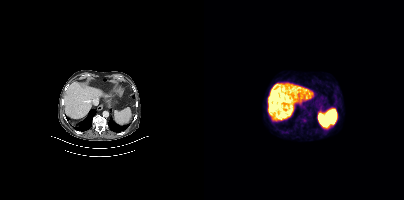
Paired axial CT (left) and PSMA PET (right), [18F]PSMA-1007 tracer. Acquired on Siemens Biograph mCT Flow 20. Slice 220 of 427. This slice has no annotated PSMA-avid lesion.